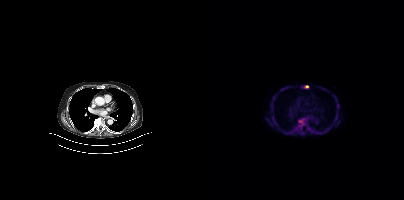
Technique: Left: CT. Right: PSMA PET, same axial level, [18F]PSMA-1007 tracer. slice position z = -1129 mm.
Findings: Coordinates are pixels of the whole 404×200 image, on the PET (right) panel. PSMA-avid tumor lesion bounding boxes (x1, y1, x2, y2): x1=297 y1=119 x2=305 y2=128; x1=307 y1=126 x2=311 y2=131. Small PSMA-avid focus (2 to 4 PET voxels across) near (center x, center y): (306, 86).